An anonymization step blacked out a rectangle over the head in this scan. Paired axial CT (left) and PSMA PET (right), [18F]PSMA-1007 tracer. Acquired on Siemens Biograph mCT Flow 20. PET matrix 200×200, 4.1 mm in-plane voxel size.
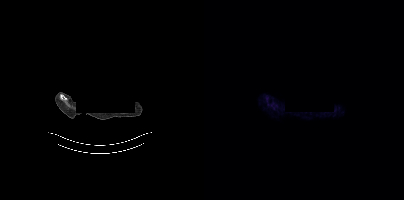
This slice has no annotated PSMA-avid lesion.